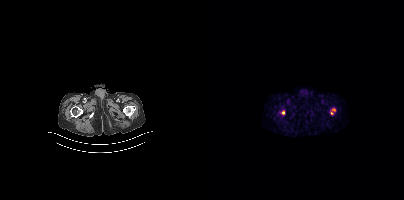
Technique: Two-panel axial: CT | PSMA PET, 18F tracer. PET matrix 200×200, 4.1 mm in-plane voxel size.
Findings: Coordinates are pixels of the whole 404×200 image, on the PET (right) panel. PSMA-avid tumor lesion bounding boxes (x0, y0)-(x1, y1): (330, 108)-(335, 114); (280, 110)-(285, 115).